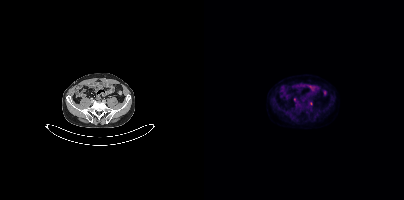
Findings: Only PSMA-avid lesion pieces thinner than 2 PET voxels on this slice (not listed).
- Paired axial CT (left) and PSMA PET (right), [18F]PSMA-1007 tracer
- slice position z = -1544 mm
- PET matrix 200×200, 4.1 mm in-plane voxel size